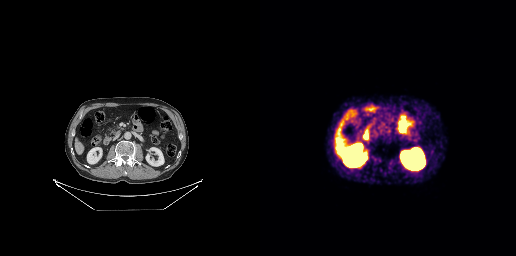
{"image_size":[516,256],"boxes_on":"pet_panel","coord_format":"x0,y0,x1,y1","psma_avid_lesions":false,"modality":"PSMA PET/CT","view":"axial","tracer":"[68Ga]Ga-PSMA-11"}